Left: CT. Right: PSMA PET, same axial level, 18F-PSMA tracer. Slice position z = 484 mm.
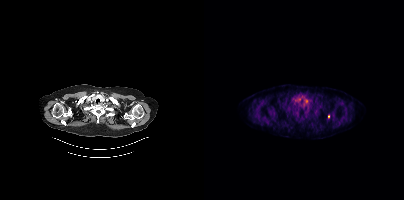
Coordinates are pixels of the whole 404×200 image, on the PET (right) panel. Small PSMA-avid focus (2 to 4 PET voxels across) near (center x, center y): (328, 116).